Two-panel axial: CT | PSMA PET, 18F-PSMA tracer.
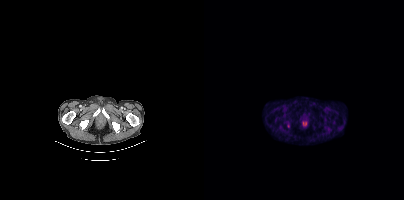
Coordinates are pixels of the whole 404×200 image, on the PET (right) panel. Small PSMA-avid focus (2 to 4 PET voxels across) near (center x, center y): (288, 125).